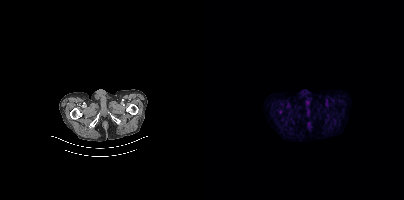
Coordinates are pixels of the whole 404×200 image, on the PET (right) panel. Small PSMA-avid focus (2 to 4 PET voxels across) near (center x, center y): (280, 111).
modality: PSMA PET/CT | tracer: [18F]PSMA-1007 | view: axial